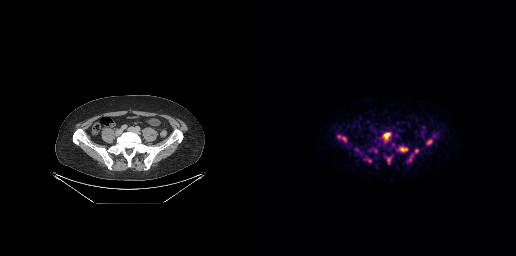
{"modality":"PSMA PET/CT","view":"axial","tracer":"[18F]PSMA-1007","image_size":[516,256],"boxes_on":"pet_panel","coord_format":"x0,y0,x1,y1","partial":true,"lesion_bboxes":[[382,132,391,141],[426,139,432,145],[399,147,408,152],[338,135,346,141],[364,156,371,162],[387,158,390,163]],"small_foci_centers":[[357,149],[370,150],[415,150],[411,155],[410,159]]}